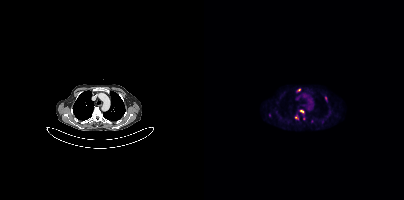
Technique: Left: CT. Right: PSMA PET, same axial level, 18F tracer.
Findings: Coordinates are pixels of the whole 404×200 image, on the PET (right) panel. PSMA-avid tumor lesion bounding boxes (x1, y1, x2, y2): x1=299 y1=110 x2=304 y2=113; x1=295 y1=115 x2=298 y2=119; x1=325 y1=96 x2=326 y2=100. Small PSMA-avid foci (2 to 4 PET voxels across) near (center x, center y): (299, 90); (303, 118).